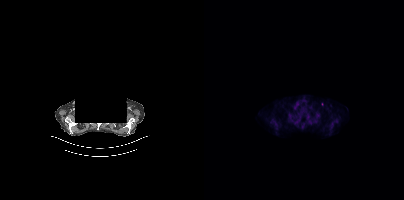
Only PSMA-avid lesion pieces thinner than 2 PET voxels on this slice (not listed). Any black rectangle over the head is a privacy mask, not anatomy. Paired axial CT (left) and PSMA PET (right), 18F-PSMA tracer. Slice position z = -1196 mm.